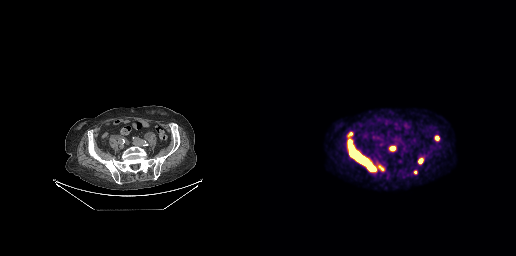
Technique: Two-panel axial: CT | PSMA PET, [18F]PSMA-1007 tracer. slice 95 of 263. PET matrix 256×256, 2.7 mm in-plane voxel size.
Findings: Coordinates are pixels of the whole 516×256 image, on the PET (right) panel. PSMA-avid tumor lesion bounding boxes (x0,y0,x1,y1): [347,132,384,172], [389,146,395,151], [418,158,423,163], [434,135,439,140]. Small PSMA-avid focus (2 to 4 PET voxels across) near (center x, center y): (415, 172).